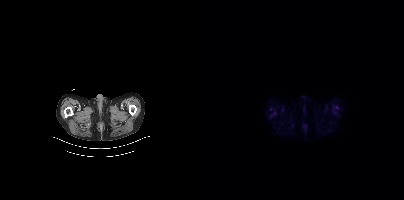
Coordinates are pixels of the whole 404×200 image, on the PET (right) panel. Small PSMA-avid focus (2 to 4 PET voxels across) near (center x, center y): (336, 107). Two-panel axial: CT | PSMA PET, [18F]PSMA-1007 tracer. Slice 42 of 415. PET matrix 200×200, 4.1 mm in-plane voxel size.